Left: CT. Right: PSMA PET, same axial level, 18F tracer. Acquired on GE Discovery 690. Slice position z = -685 mm.
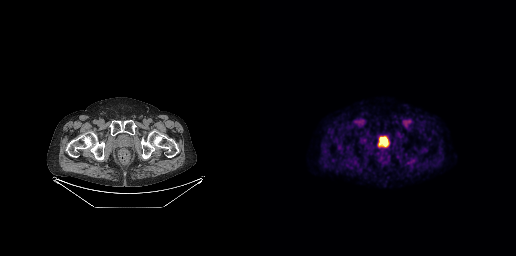
Coordinates are pixels of the whole 516×256 image, on the PET (right) panel. PSMA-avid tumor lesion bounding box (x0, y0)-(x1, y1): (378, 136)-(388, 146).